Left: CT. Right: PSMA PET, same axial level, 18F tracer. Slice position z = -1250 mm.
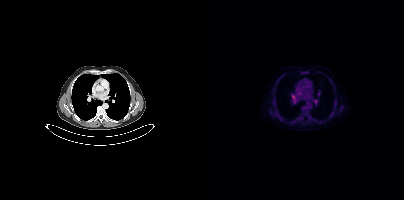
No tumor lesions annotated on this slice.